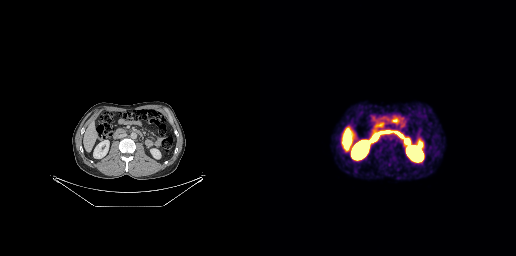
Left: CT. Right: PSMA PET, same axial level, [68Ga]Ga-PSMA-11 tracer. Slice 128 of 263. Negative for PSMA-avid disease on this slice.